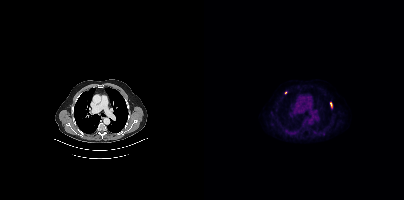
{"modality":"PSMA PET/CT","view":"axial","tracer":"18F-PSMA","image_size":[404,200],"boxes_on":"pet_panel","coord_format":"x0,y0,x1,y1","lesion_bboxes":[[330,102,332,106]],"small_foci_centers":[[285,92]]}